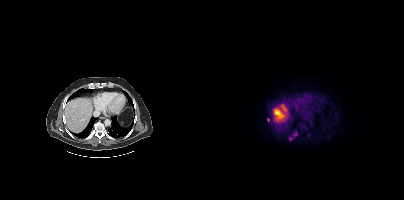
Coordinates are pixels of the whole 404×200 image, on the PET (right) panel. Small PSMA-avid foci (2 to 4 PET voxels across) near (center x, center y): (294, 133); (290, 138); (268, 119).